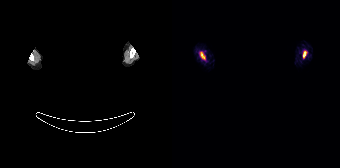
Coordinates are pixels of the whole 340×168 image, on the PET (right) panel. PSMA-avid tumor lesion bounding boxes:
| # | x0 | y0 | x1 | y1 |
|---|---|---|---|---|
| 1 | 200 | 52 | 205 | 59 |
| 2 | 303 | 51 | 307 | 58 |
De-identified by setting a box covering the face to black before release. Paired axial CT (left) and PSMA PET (right), [68Ga]Ga-PSMA-11 tracer. Acquired on Siemens Biograph 64-4R TruePoint. Slice position z = -594 mm.